An anonymization step blacked out a rectangle over the head in this scan.
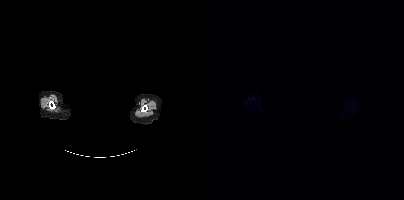
This slice has no annotated PSMA-avid lesion.